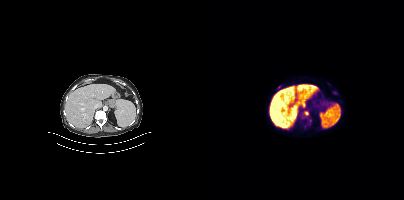
Coordinates are pixels of the whole 404×200 image, on the PET (right) panel. PSMA-avid tumor lesion bounding box (x1, y1, x2, y2): x1=304 y1=111 x2=308 y2=115. Small PSMA-avid foci (2 to 4 PET voxels across) near (center x, center y): (278, 87); (310, 120).